modality: PSMA PET/CT | tracer: 18F | view: axial | deidentification: facial region redacted
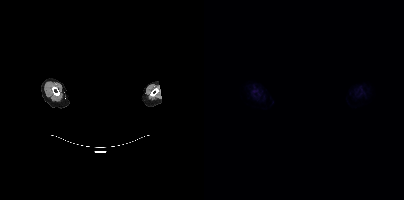
No tumor lesions annotated on this slice.